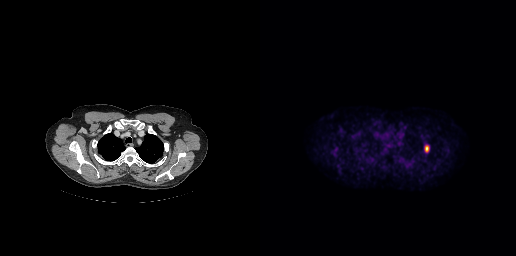
Technique: Left: CT. Right: PSMA PET, same axial level, 18F tracer. acquired on GE Discovery 690.
Findings: Coordinates are pixels of the whole 516×256 image, on the PET (right) panel. PSMA-avid tumor lesion bounding box (x1, y1, x2, y2): x1=425 y1=145 x2=428 y2=150.